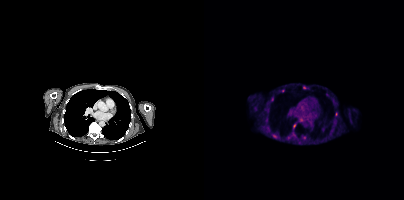
{"modality":"PSMA PET/CT","view":"axial","tracer":"18F","image_size":[404,200],"boxes_on":"pet_panel","coord_format":"x0,y0,x1,y1","partial":true,"lesion_bboxes":[],"small_foci_centers":[[304,87],[272,99],[283,91],[305,137],[294,125]]}